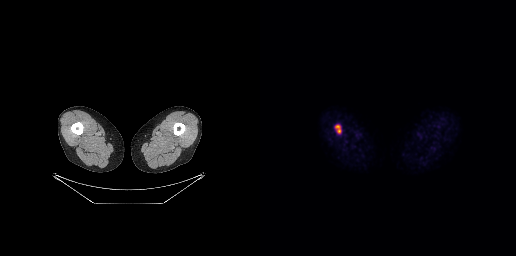
Coordinates are pixels of the whole 516×256 image, on the PET (right) panel. PSMA-avid tumor lesion bounding box (x0,y0,x1,y1): [335,125,340,132].